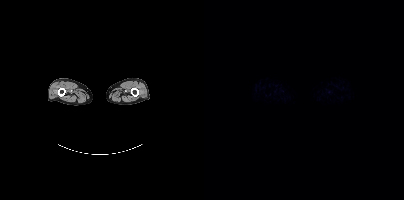
Two-panel axial: CT | PSMA PET, [18F]PSMA-1007 tracer. Slice position z = -1284 mm. PET matrix 200×200, 4.1 mm in-plane voxel size. Negative for PSMA-avid disease on this slice.